modality: PSMA PET/CT | tracer: [18F]PSMA-1007 | view: axial | PET matrix: 200×200
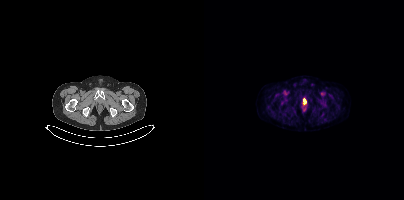
Coordinates are pixels of the whole 404×200 image, on the PET (right) panel. PSMA-avid tumor lesion bounding box (x0, y0)-(x1, y1): (303, 99)-(306, 103).